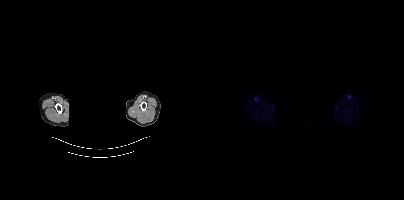
{"modality":"PSMA PET/CT","view":"axial","tracer":"18F","image_size":[404,200],"boxes_on":"pet_panel","coord_format":"x0,y0,x1,y1","psma_avid_lesions":false,"deidentification":"facial region redacted"}